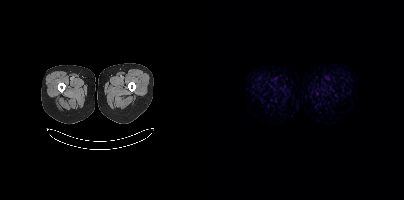
modality: PSMA PET/CT | tracer: [18F]PSMA-1007 | view: axial
No tumor lesions annotated on this slice.